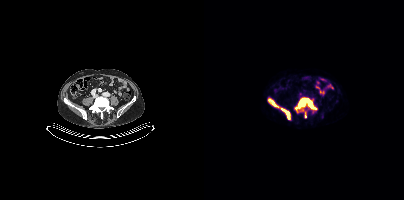
Two-panel axial: CT | PSMA PET, [18F]PSMA-1007 tracer. Coordinates are pixels of the whole 404×200 image, on the PET (right) panel. (showing 3 of 4 foci) PSMA-avid tumor lesion bounding boxes (x0, y0)-(x1, y1): (295, 98)-(316, 112) | (269, 99)-(289, 119). Small PSMA-avid focus (2 to 4 PET voxels across) near (center x, center y): (312, 112).